modality: PSMA PET/CT | tracer: [18F]PSMA-1007 | view: axial | PET matrix: 200×200
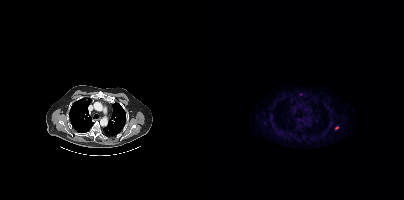
Only PSMA-avid lesion pieces thinner than 2 PET voxels on this slice (not listed).